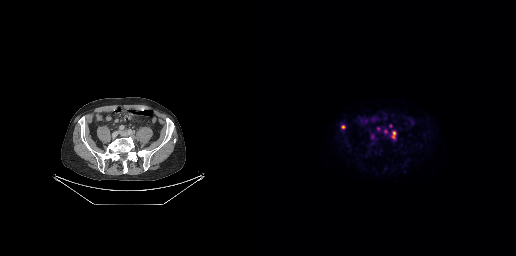
Coordinates are pixels of the whole 516×256 image, on the PET (right) panel. (showing 5 of 6 foci) PSMA-avid tumor lesion bounding boxes (x0,y0,x1,y1): [391,131,396,139]; [341,125,345,129]. Small PSMA-avid foci (2 to 4 PET voxels across) near (center x, center y): (385, 131); (390, 126); (378, 128).